Technique: Left: CT. Right: PSMA PET, same axial level, 18F tracer. acquired on Siemens Biograph mCT Flow 20.
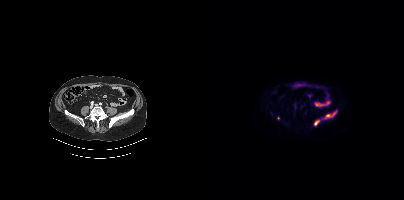
Findings: Coordinates are pixels of the whole 404×200 image, on the PET (right) panel. (showing 2 of 3 foci) PSMA-avid tumor lesion bounding boxes (x0,y0,x1,y1): [322,111,336,119] [314,119,319,125].